- Paired axial CT (left) and PSMA PET (right), [18F]PSMA-1007 tracer
- slice 311 of 381
- PET matrix 200×200, 4.1 mm in-plane voxel size
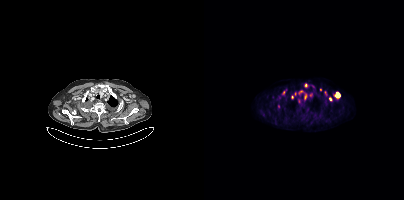
Findings: Coordinates are pixels of the whole 404×200 image, on the PET (right) panel. (showing 11 of 14 foci) PSMA-avid tumor lesion bounding boxes (x0, y0)-(x1, y1): (334, 92)-(340, 98) / (298, 98)-(300, 103) / (299, 90)-(303, 93) / (304, 94)-(306, 99) / (278, 104)-(280, 108). Small PSMA-avid foci (2 to 4 PET voxels across) near (center x, center y): (292, 96) / (310, 95) / (330, 99) / (305, 85) / (283, 92) / (325, 92).